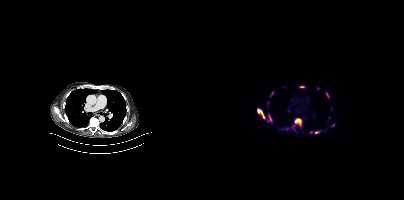
{"image_size":[404,200],"boxes_on":"pet_panel","coord_format":"x0,y0,x1,y1","partial":true,"lesion_bboxes":[[257,108,265,118],[294,118,301,126],[315,131,320,133],[269,115,272,121],[326,92,329,97],[300,86,304,87],[270,92,273,96]],"small_foci_centers":[[293,126],[333,125]],"modality":"PSMA PET/CT","view":"axial","tracer":"18F-PSMA"}